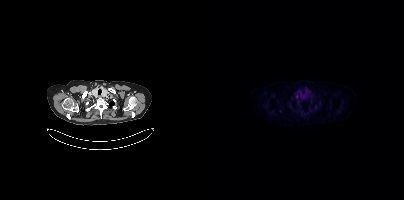
Findings: Only PSMA-avid lesion pieces thinner than 2 PET voxels on this slice (not listed).
- Two-panel axial: CT | PSMA PET, 18F-PSMA tracer
- slice position z = 438 mm
- PET matrix 200×200, 4.1 mm in-plane voxel size